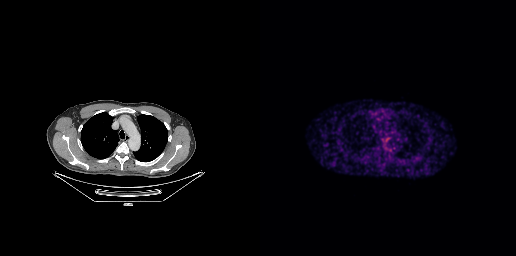
Paired axial CT (left) and PSMA PET (right), 18F-PSMA tracer. Acquired on GE Discovery 690. Slice position z = -222 mm. PET matrix 256×256, 2.7 mm in-plane voxel size. No PSMA-avid tumor lesions on this slice.